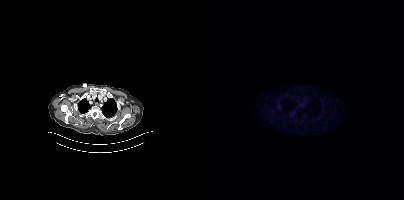
This slice has no annotated PSMA-avid lesion. Paired axial CT (left) and PSMA PET (right), 18F-PSMA tracer. Acquired on Siemens Biograph mCT Flow 20. PET matrix 200×200, 4.1 mm in-plane voxel size.